- Paired axial CT (left) and PSMA PET (right), 18F-PSMA tracer
- slice position z = -1163 mm
- PET matrix 200×200, 4.1 mm in-plane voxel size
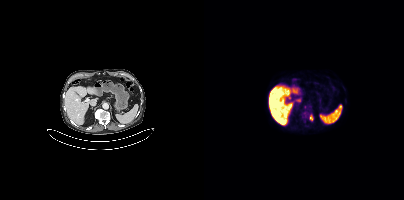
Findings: Coordinates are pixels of the whole 404×200 image, on the PET (right) panel. (showing 2 of 3 foci) PSMA-avid tumor lesion bounding boxes (x0,y0,x1,y1): [303,111,308,115], [310,115,313,120].